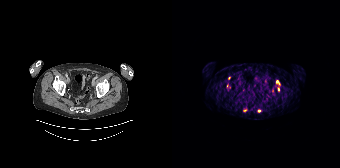
Coordinates are pixels of the whole 340×168 image, on the PET (right) panel. (showing 5 of 7 foci) PSMA-avid tumor lesion bounding box (x1, y1, x2, y2): x1=276 y1=80 x2=279 y2=84. Small PSMA-avid foci (2 to 4 PET voxels across) near (center x, center y): (272, 90); (278, 89); (245, 110); (258, 110).